modality: PSMA PET/CT | tracer: 18F | view: axial | PET matrix: 200×200
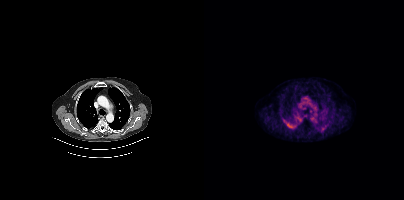
No PSMA-avid tumor lesions on this slice.